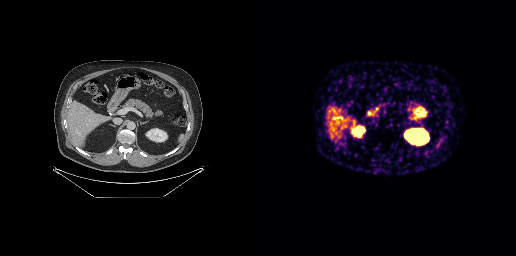
- Two-panel axial: CT | PSMA PET, [68Ga]Ga-PSMA-11 tracer
- acquired on GE Discovery 690
- slice position z = -538 mm
- PET matrix 256×256, 2.7 mm in-plane voxel size
Findings: Coordinates are pixels of the whole 516×256 image, on the PET (right) panel. PSMA-avid tumor lesion bounding box (x1, y1, x2, y2): x1=368 y1=111 x2=373 y2=115.